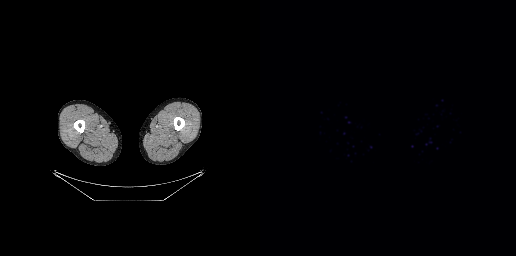
- Left: CT. Right: PSMA PET, same axial level, [68Ga]Ga-PSMA-11 tracer
- slice position z = -1212 mm
Findings: This slice has no annotated PSMA-avid lesion.